- Paired axial CT (left) and PSMA PET (right), 18F tracer
- PET matrix 200×200, 4.1 mm in-plane voxel size
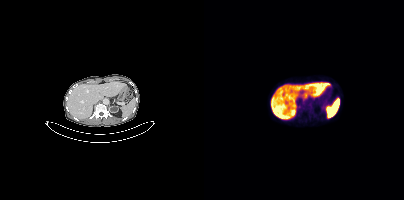
Findings: No tumor lesions annotated on this slice.